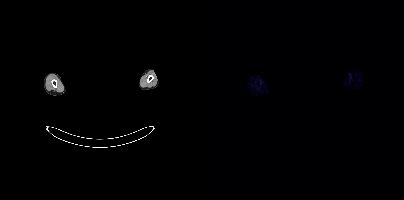
redaction: facial region redacted | modality: PSMA PET/CT | tracer: 18F | view: axial
No tumor lesions annotated on this slice.